modality: PSMA PET/CT | tracer: 68Ga-PSMA | view: axial | PET matrix: 256×256
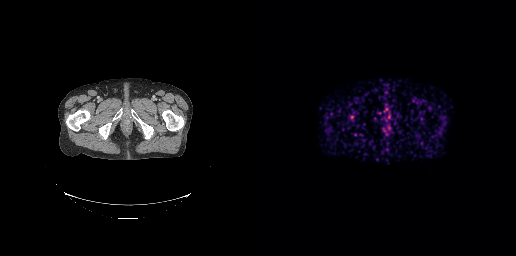
Negative for PSMA-avid disease on this slice.